Two-panel axial: CT | PSMA PET, [18F]PSMA-1007 tracer. Slice position z = -1137 mm.
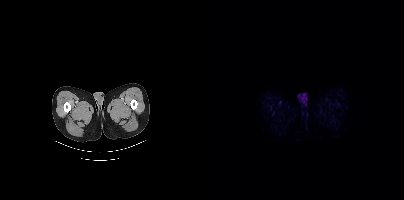
Negative for PSMA-avid disease on this slice.